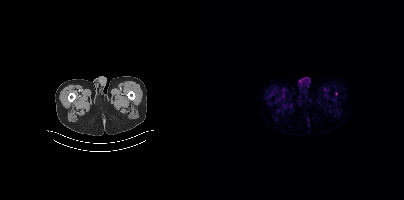
- Paired axial CT (left) and PSMA PET (right), 18F-PSMA tracer
- slice position z = -1556 mm
Findings: Coordinates are pixels of the whole 404×200 image, on the PET (right) panel. Small PSMA-avid focus (2 to 4 PET voxels across) near (center x, center y): (336, 93).